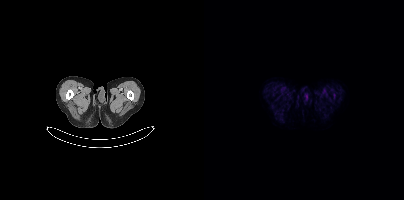
No PSMA-avid tumor lesions on this slice.